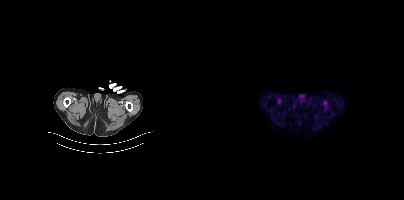
{"image_size":[404,200],"boxes_on":"pet_panel","coord_format":"x0,y0,x1,y1","psma_avid_lesions":false,"modality":"PSMA PET/CT","view":"axial","tracer":"18F-PSMA"}